modality: PSMA PET/CT | tracer: [18F]PSMA-1007 | view: axial | PET matrix: 200×200
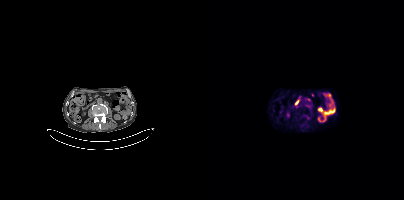
Coordinates are pixels of the whole 404×200 image, on the PET (right) panel. Small PSMA-avid focus (2 to 4 PET voxels across) near (center x, center y): (297, 107).